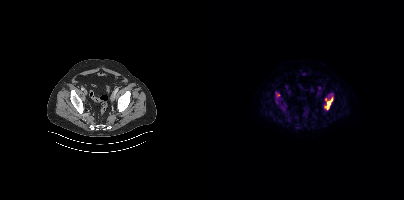
modality: PSMA PET/CT | tracer: 18F | view: axial | PET matrix: 200×200
Coordinates are pixels of the whole 404×200 image, on the PET (right) panel. PSMA-avid tumor lesion bounding boxes (x1, y1, x2, y2): x1=325 y1=96 x2=333 y2=109; x1=276 y1=93 x2=280 y2=97.